Left: CT. Right: PSMA PET, same axial level, 18F tracer. Acquired on Siemens Biograph mCT Flow 20.
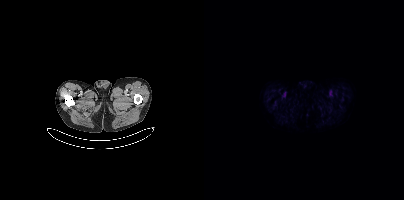
This slice has no annotated PSMA-avid lesion.